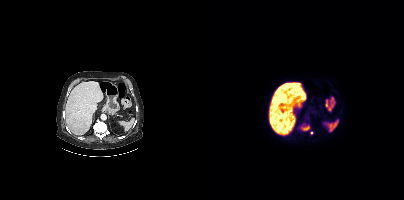
Two-panel axial: CT | PSMA PET, 18F-PSMA tracer. Slice position z = -1144 mm.
Coordinates are pixels of the whole 404×200 image, on the PET (right) panel. PSMA-avid tumor lesion bounding boxes (partial; 1 more focus not listed):
| # | x0 | y0 | x1 | y1 |
|---|---|---|---|---|
| 1 | 300 | 124 | 309 | 130 |
Small PSMA-avid focus (2 to 4 PET voxels across) near (center x, center y): (311, 132).